Two-panel axial: CT | PSMA PET, 18F-PSMA tracer.
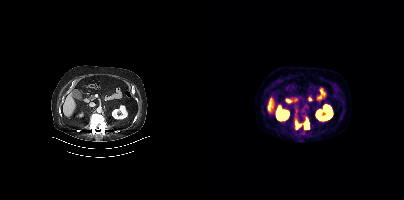
Coordinates are pixels of the whole 404×200 image, on the PET (right) panel. (showing 2 of 4 foci) PSMA-avid tumor lesion bounding boxes (x1, y1, x2, y2): x1=304 y1=117 x2=308 y2=128 / x1=295 y1=121 x2=301 y2=129.